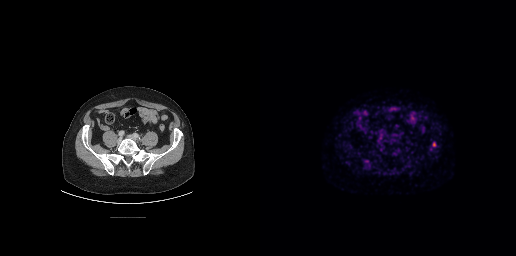
modality: PSMA PET/CT | tracer: 18F-PSMA | view: axial
Coordinates are pixels of the whole 516×256 image, on the PET (right) panel. (showing 1 of 2 foci) PSMA-avid tumor lesion bounding box (x1, y1, x2, y2): x1=432 y1=142 x2=436 y2=146.